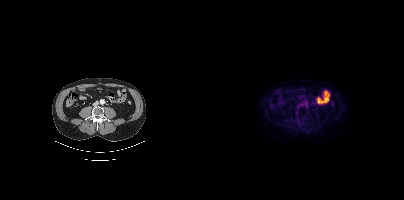
{"modality":"PSMA PET/CT","view":"axial","tracer":"18F","image_size":[404,200],"boxes_on":"pet_panel","coord_format":"x0,y0,x1,y1","psma_avid_lesions":false}